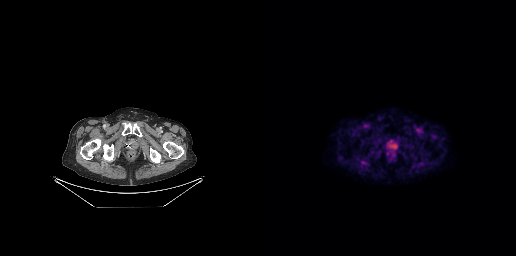
No tumor lesions annotated on this slice. Left: CT. Right: PSMA PET, same axial level, 18F tracer. Acquired on GE Discovery 690. Slice 52 of 263.